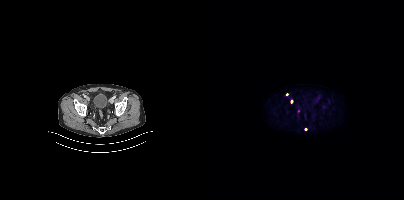
modality: PSMA PET/CT | tracer: 18F | view: axial
Coordinates are pixels of the whole 404×200 image, on the PET (right) panel. (showing 1 of 2 foci) Small PSMA-avid focus (2 to 4 PET voxels across) near (center x, center y): (298, 111).